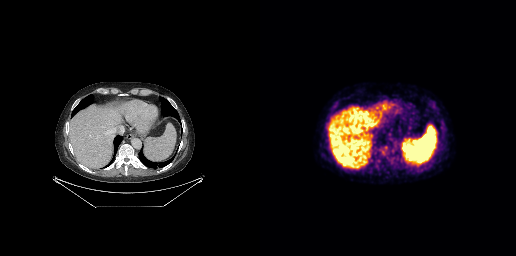
Negative for PSMA-avid disease on this slice.